- Paired axial CT (left) and PSMA PET (right), [18F]PSMA-1007 tracer
- PET matrix 256×256, 2.7 mm in-plane voxel size
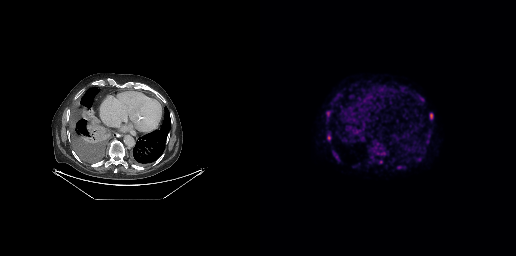
Findings: Coordinates are pixels of the whole 516×256 image, on the PET (right) panel. (showing 7 of 9 foci) PSMA-avid tumor lesion bounding boxes (x1, y1, x2, y2): x1=430 y1=113 x2=432 y2=118 / x1=333 y1=151 x2=335 y2=155. Small PSMA-avid foci (2 to 4 PET voxels across) near (center x, center y): (329, 137) / (420, 97) / (327, 113) / (377, 143) / (375, 147).